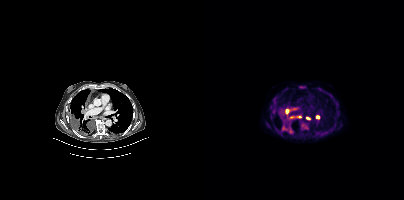
Coordinates are pixels of the whole 404×200 image, on the PET (right) panel. PSMA-avid tumor lesion bounding boxes (x1, y1, x2, y2): x1=281 y1=125 x2=293 y2=133 / x1=302 y1=123 x2=308 y2=128 / x1=285 y1=108 x2=297 y2=113 / x1=299 y1=86 x2=306 y2=88 / x1=289 y1=116 x2=294 y2=119 / x1=296 y1=114 x2=301 y2=117. Small PSMA-avid foci (2 to 4 PET voxels across) near (center x, center y): (317, 117) / (274, 112) / (307, 118) / (282, 111). Paired axial CT (left) and PSMA PET (right), [18F]PSMA-1007 tracer. Acquired on Siemens Biograph mCT Flow 20. PET matrix 200×200, 4.1 mm in-plane voxel size.